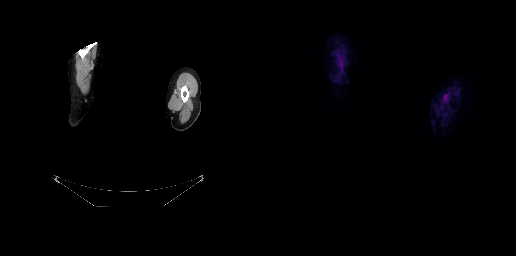
Findings: This slice has no annotated PSMA-avid lesion.
Technique: Left: CT. Right: PSMA PET, same axial level, 18F tracer. acquired on GE Discovery 690. slice 253 of 263. PET matrix 256×256, 2.7 mm in-plane voxel size.
Note: A rectangular block over the head has been blanked out for de-identification.